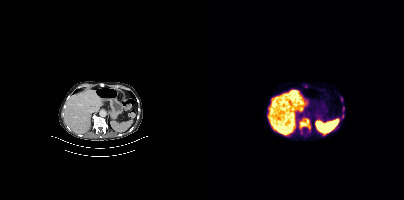
Technique: Paired axial CT (left) and PSMA PET (right), 18F tracer. acquired on Siemens Biograph mCT Flow 20.
Findings: Coordinates are pixels of the whole 404×200 image, on the PET (right) panel. PSMA-avid tumor lesion bounding box (x0,y0,x1,y1): [299,119,310,128]. Small PSMA-avid foci (2 to 4 PET voxels across) near (center x, center y): (343, 108) (341, 98).